modality: PSMA PET/CT | tracer: 18F-PSMA | view: axial | PET matrix: 200×200
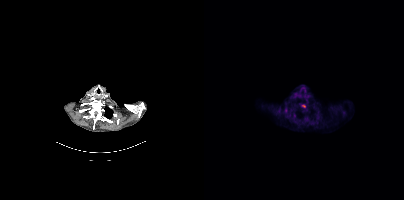
Coordinates are pixels of the whole 404×200 image, on the PET (right) panel. Small PSMA-avid focus (2 to 4 PET voxels across) near (center x, center y): (303, 106).